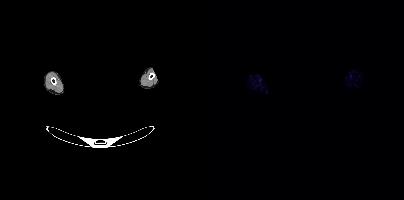
{"modality":"PSMA PET/CT","view":"axial","tracer":"[18F]PSMA-1007","image_size":[404,200],"boxes_on":"pet_panel","coord_format":"x0,y0,x1,y1","deidentification":"face masked with black rectangle","psma_avid_lesions":false}